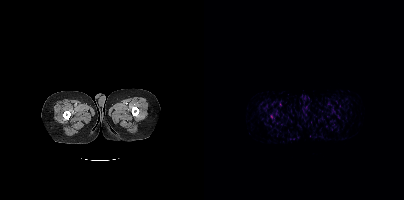
No PSMA-avid tumor lesions on this slice.